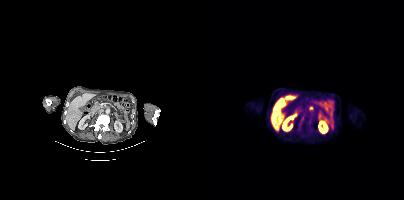
Two-panel axial: CT | PSMA PET, [18F]PSMA-1007 tracer. Acquired on Siemens Biograph mCT Flow 20. Slice 171 of 403.
Coordinates are pixels of the whole 404×200 image, on the PET (right) panel. PSMA-avid tumor lesion bounding boxes:
| # | x0 | y0 | x1 | y1 |
|---|---|---|---|---|
| 1 | 300 | 115 | 305 | 123 |